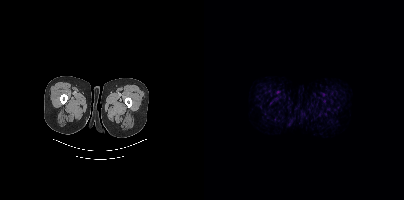
Findings: Negative for PSMA-avid disease on this slice.
- Paired axial CT (left) and PSMA PET (right), 18F-PSMA tracer
- slice position z = -1605 mm